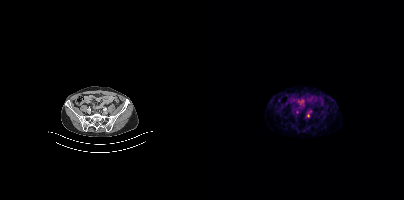
{"image_size":[404,200],"boxes_on":"pet_panel","coord_format":"x0,y0,x1,y1","partial":true,"lesion_bboxes":[],"modality":"PSMA PET/CT","view":"axial","tracer":"[68Ga]Ga-PSMA-11"}